Two-panel axial: CT | PSMA PET, [18F]PSMA-1007 tracer. PET matrix 200×200, 4.1 mm in-plane voxel size.
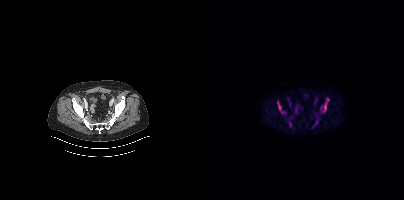
Coordinates are pixels of the whole 404×200 image, on the PET (right) panel. PSMA-avid tumor lesion bounding boxes (partial; 1 more focus not listed):
| # | x0 | y0 | x1 | y1 |
|---|---|---|---|---|
| 1 | 277 | 101 | 285 | 113 |
| 2 | 324 | 98 | 328 | 111 |